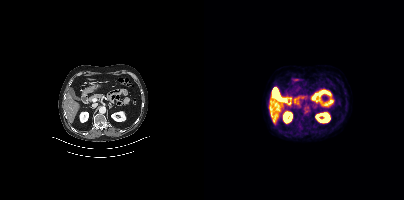
No tumor lesions annotated on this slice. Left: CT. Right: PSMA PET, same axial level, 18F-PSMA tracer. Acquired on Siemens Biograph mCT Flow 20. Slice position z = -1190 mm. PET matrix 200×200, 4.1 mm in-plane voxel size.